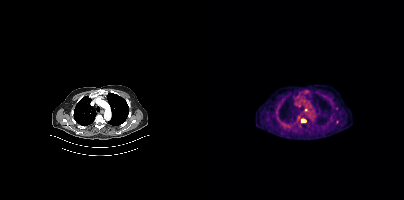
{"modality":"PSMA PET/CT","view":"axial","tracer":"18F","image_size":[404,200],"boxes_on":"pet_panel","coord_format":"x0,y0,x1,y1","partial":true,"lesion_bboxes":[[301,120,305,122]],"small_foci_centers":[[306,109]]}